Paired axial CT (left) and PSMA PET (right), [68Ga]Ga-PSMA-11 tracer. Acquired on Siemens Biograph 64-4R TruePoint. PET matrix 168×168, 4.1 mm in-plane voxel size.
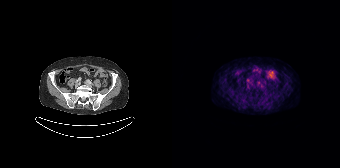
Negative for PSMA-avid disease on this slice.